- Paired axial CT (left) and PSMA PET (right), 18F-PSMA tracer
- acquired on GE Discovery 690
- slice 34 of 299
- PET matrix 256×256, 2.7 mm in-plane voxel size
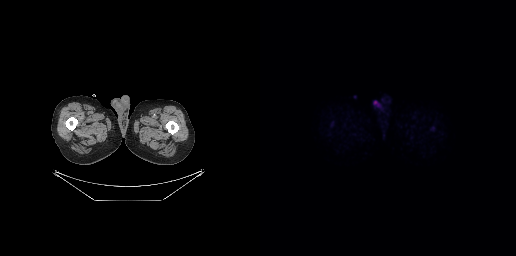
Findings: Negative for PSMA-avid disease on this slice.